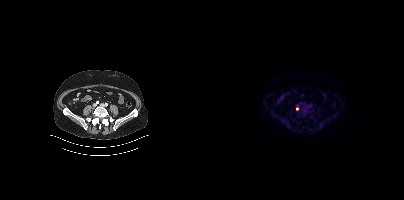
{"image_size":[404,200],"boxes_on":"pet_panel","coord_format":"x0,y0,x1,y1","lesion_bboxes":[],"small_foci_centers":[[297,109],[297,105]],"modality":"PSMA PET/CT","view":"axial","tracer":"18F-PSMA"}